Technique: Left: CT. Right: PSMA PET, same axial level, [68Ga]Ga-PSMA-11 tracer. slice 49 of 195.
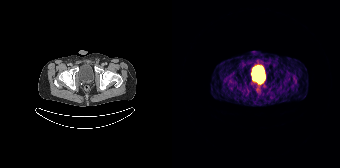
Findings: Coordinates are pixels of the whole 340×168 image, on the PET (right) panel. Small PSMA-avid focus (2 to 4 PET voxels across) near (center x, center y): (260, 81).